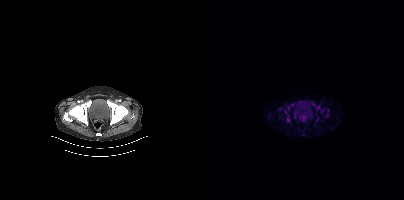
Coordinates are pixels of the whole 404×200 image, on the PET (right) panel. (showing 9 of 11 foci) PSMA-avid tumor lesion bounding boxes (x1, y1, x2, y2): x1=286 y1=115 x2=290 y2=122 / x1=316 y1=105 x2=319 y2=110 / x1=287 y1=106 x2=289 y2=110 / x1=321 y1=108 x2=323 y2=112. Small PSMA-avid foci (2 to 4 PET voxels across) near (center x, center y): (285, 111) / (327, 115) / (328, 110) / (292, 104) / (280, 108).